Left: CT. Right: PSMA PET, same axial level, [18F]PSMA-1007 tracer. Acquired on Siemens Biograph mCT Flow 20. PET matrix 200×200, 4.1 mm in-plane voxel size.
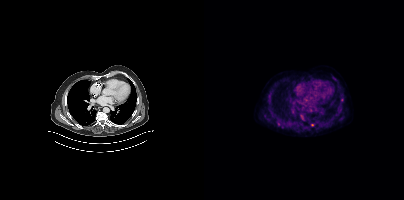
Coordinates are pixels of the whole 404×200 image, on the PET (right) panel. Small PSMA-avid foci (2 to 4 PET voxels across) near (center x, center y): (278, 123); (312, 125); (301, 116); (341, 118).